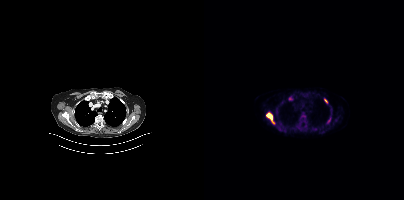
Coordinates are pixels of the whole 404×200 image, on the PET (right) panel. PSMA-avid tumor lesion bounding boxes (x0, y0)-(x1, y1): (266, 113)-(274, 123) | (301, 113)-(305, 119) | (327, 117)-(330, 123). Small PSMA-avid foci (2 to 4 PET voxels across) near (center x, center y): (326, 101) | (315, 129) | (290, 98). Two-panel axial: CT | PSMA PET, 18F-PSMA tracer.